Paired axial CT (left) and PSMA PET (right), [18F]PSMA-1007 tracer. Acquired on Siemens Biograph mCT Flow 20. Slice position z = -808 mm.
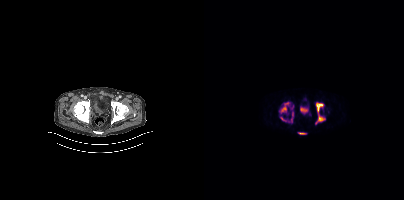
Coordinates are pixels of the whole 404×200 image, on the PET (right) panel. PSMA-avid tumor lesion bounding boxes (partial; 1 more focus not listed):
| # | x0 | y0 | x1 | y1 |
|---|---|---|---|---|
| 1 | 279 | 102 | 289 | 113 |
| 2 | 316 | 103 | 323 | 112 |
| 3 | 318 | 115 | 325 | 121 |
| 4 | 299 | 132 | 305 | 134 |
| 5 | 280 | 117 | 286 | 121 |
Small PSMA-avid foci (2 to 4 PET voxels across) near (center x, center y): (292, 113); (291, 119).